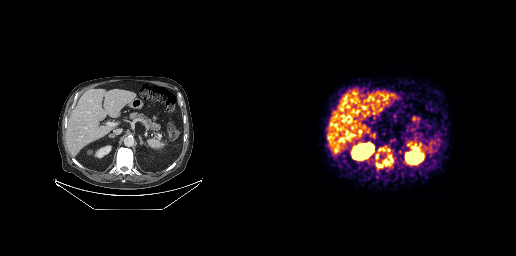
Technique: Left: CT. Right: PSMA PET, same axial level, 68Ga tracer. slice position z = -509 mm. PET matrix 256×256, 2.7 mm in-plane voxel size.
Findings: Coordinates are pixels of the whole 516×256 image, on the PET (right) panel. PSMA-avid tumor lesion bounding boxes (x0,y0,x1,y1): [376,154,393,167]; [378,146,390,151]; [375,153,378,159].